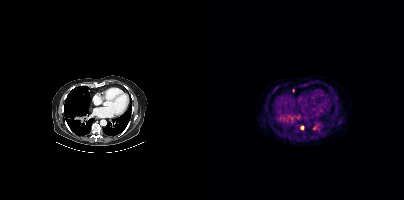
{"image_size":[404,200],"boxes_on":"pet_panel","coord_format":"x0,y0,x1,y1","partial":true,"lesion_bboxes":[],"small_foci_centers":[[314,127],[302,127],[339,122]],"modality":"PSMA PET/CT","view":"axial","tracer":"[18F]PSMA-1007"}